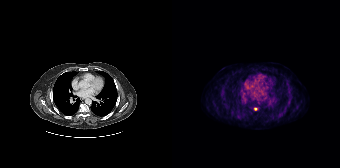
Coordinates are pixels of the whole 340×168 image, on the PET (right) panel. Small PSMA-avid focus (2 to 4 PET voxels across) near (center x, center y): (255, 109). Paired axial CT (left) and PSMA PET (right), [18F]PSMA-1007 tracer. Slice position z = -836 mm. PET matrix 168×168, 4.1 mm in-plane voxel size.